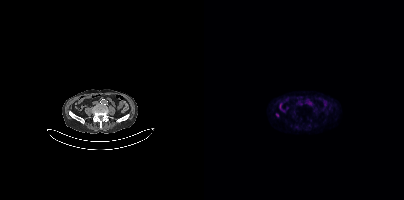
{"modality":"PSMA PET/CT","view":"axial","tracer":"[18F]PSMA-1007","image_size":[404,200],"boxes_on":"pet_panel","coord_format":"x0,y0,x1,y1","lesion_bboxes":[],"small_foci_centers":[[277,115]]}